Two-panel axial: CT | PSMA PET, 18F tracer. Acquired on GE Discovery 690. Slice position z = -380 mm. PET matrix 256×256, 2.7 mm in-plane voxel size.
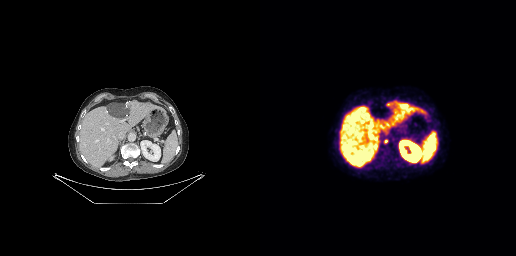
Coordinates are pixels of the whole 516×256 image, on the PET (right) panel. PSMA-avid tumor lesion bounding boxes:
| # | x0 | y0 | x1 | y1 |
|---|---|---|---|---|
| 1 | 384 | 139 | 387 | 143 |